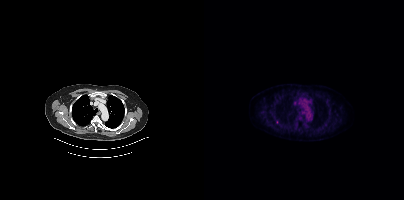
- Two-panel axial: CT | PSMA PET, 18F-PSMA tracer
- acquired on Siemens Biograph mCT Flow 20
- slice 282 of 381
Findings: Coordinates are pixels of the whole 404×200 image, on the PET (right) panel. Small PSMA-avid focus (2 to 4 PET voxels across) near (center x, center y): (277, 122).